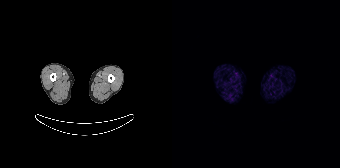
Left: CT. Right: PSMA PET, same axial level, 68Ga-PSMA tracer. Slice 14 of 195. Negative for PSMA-avid disease on this slice.